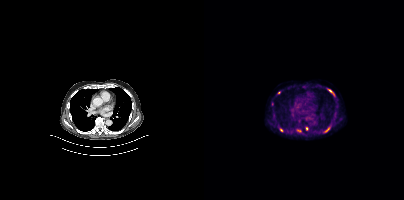
{"image_size":[404,200],"boxes_on":"pet_panel","coord_format":"x0,y0,x1,y1","partial":true,"lesion_bboxes":[[328,89,334,94],[325,128,329,131]],"small_foci_centers":[[281,129],[306,128],[279,92],[299,130]],"modality":"PSMA PET/CT","view":"axial","tracer":"[18F]PSMA-1007"}